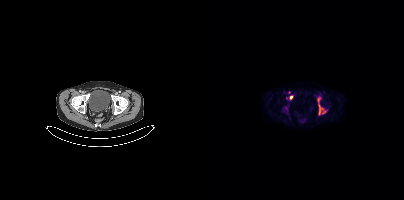
Technique: Left: CT. Right: PSMA PET, same axial level, 18F-PSMA tracer. acquired on Siemens Biograph mCT Flow 20. slice position z = -1472 mm. PET matrix 200×200, 4.1 mm in-plane voxel size.
Findings: Coordinates are pixels of the whole 404×200 image, on the PET (right) panel. (showing 3 of 4 foci) PSMA-avid tumor lesion bounding boxes (x1, y1, x2, y2): x1=317 y1=97 x2=326 y2=115 / x1=289 y1=95 x2=293 y2=100. Small PSMA-avid focus (2 to 4 PET voxels across) near (center x, center y): (289, 92).